Technique: Left: CT. Right: PSMA PET, same axial level, [18F]PSMA-1007 tracer. slice 92 of 429. PET matrix 200×200, 4.1 mm in-plane voxel size.
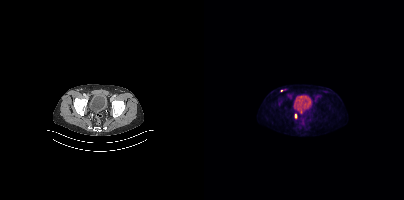
Findings: Coordinates are pixels of the whole 404×200 image, on the PET (right) panel. (showing 3 of 4 foci) PSMA-avid tumor lesion bounding box (x0, y0)-(x1, y1): (295, 114)-(296, 118). Small PSMA-avid foci (2 to 4 PET voxels across) near (center x, center y): (282, 90) | (301, 112).